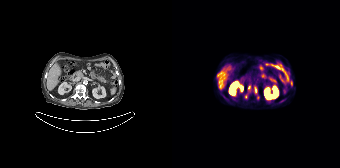
Coordinates are pixels of the whole 340×168 image, on the PET (right) panel. PSMA-avid tumor lesion bounding boxes (x1, y1, x2, y2): x1=254 y1=86 x2=257 y2=93 / x1=290 y1=81 x2=292 y2=85 / x1=279 y1=100 x2=284 y2=102. Small PSMA-avid foci (2 to 4 PET voxels across) near (center x, center y): (249, 87) / (245, 96) / (233, 98) / (270, 101).